Paired axial CT (left) and PSMA PET (right), [18F]PSMA-1007 tracer. Acquired on Siemens Biograph mCT Flow 20.
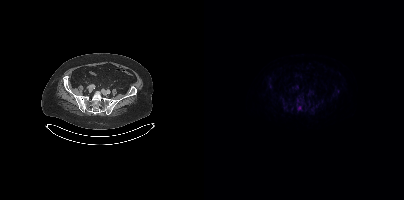
Coordinates are pixels of the whole 404×200 image, on the PET (right) panel. PSMA-avid tumor lesion bounding boxes:
| # | x0 | y0 | x1 | y1 |
|---|---|---|---|---|
| 1 | 297 | 106 | 301 | 109 |